modality: PSMA PET/CT | tracer: 18F | view: axial | redaction: head region blanked (face removed)
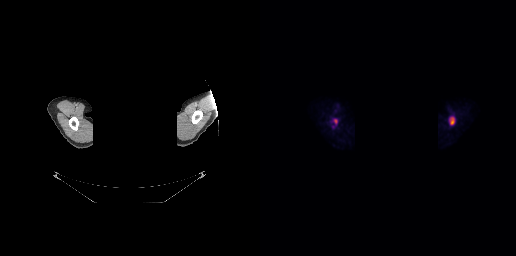
Coordinates are pixels of the whole 516×256 image, on the PET (right) panel. PSMA-avid tumor lesion bounding box (x0,y0,x1,y1): [449,116,455,125]. Small PSMA-avid focus (2 to 4 PET voxels across) near (center x, center y): (335, 120).